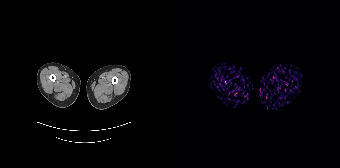
Technique: Paired axial CT (left) and PSMA PET (right), [68Ga]Ga-PSMA-11 tracer. slice position z = -804 mm.
Findings: No PSMA-avid tumor lesions on this slice.